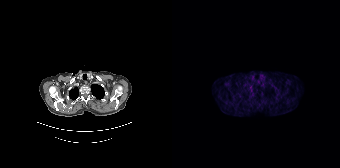
Two-panel axial: CT | PSMA PET, [68Ga]Ga-PSMA-11 tracer. Acquired on Siemens Biograph 64-4R TruePoint. Slice 161 of 195. Negative for PSMA-avid disease on this slice.